- Two-panel axial: CT | PSMA PET, [18F]PSMA-1007 tracer
- acquired on Siemens Biograph mCT Flow 20
- PET matrix 200×200, 4.1 mm in-plane voxel size
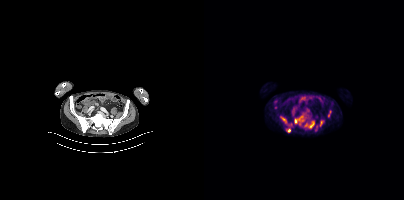
Findings: Coordinates are pixels of the whole 404×200 image, on the PET (right) panel. (showing 5 of 7 foci) PSMA-avid tumor lesion bounding boxes (x0, y0)-(x1, y1): (294, 117)-(304, 125) | (304, 121)-(314, 128) | (284, 123)-(288, 126) | (320, 121)-(322, 125). Small PSMA-avid focus (2 to 4 PET voxels across) near (center x, center y): (328, 115).